modality: PSMA PET/CT | tracer: [18F]PSMA-1007 | view: axial | PET matrix: 200×200
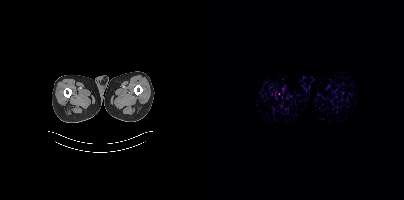
Negative for PSMA-avid disease on this slice.